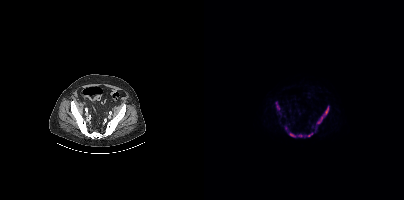
Findings: Coordinates are pixels of the whole 404×200 image, on the PET (right) panel. (showing 4 of 5 foci) PSMA-avid tumor lesion bounding boxes (x0,y0,x1,y1): [316,105,329,129] [289,132,313,137] [275,102,280,110] [285,126,287,131].
- Paired axial CT (left) and PSMA PET (right), 18F tracer
- acquired on Siemens Biograph mCT Flow 20
- PET matrix 200×200, 4.1 mm in-plane voxel size